Paired axial CT (left) and PSMA PET (right), [68Ga]Ga-PSMA-11 tracer. Acquired on Siemens Biograph mCT Flow 20. Slice position z = -1324 mm.
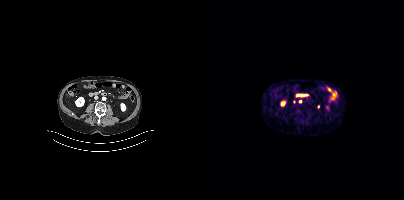
Coordinates are pixels of the whole 404×200 image, on the PET (right) panel. Small PSMA-avid focus (2 to 4 PET voxels across) near (center x, center y): (300, 101).